modality: PSMA PET/CT | tracer: [18F]PSMA-1007 | view: axial
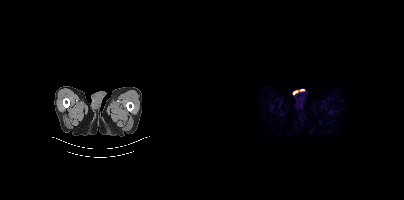
This slice has no annotated PSMA-avid lesion.